modality: PSMA PET/CT | tracer: 18F-PSMA | view: axial | PET matrix: 200×200
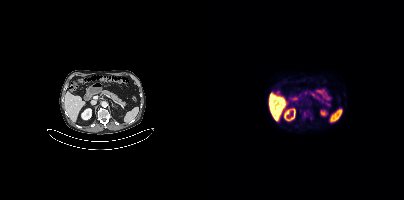
Coordinates are pixels of the whole 404×200 image, on the PET (right) panel. Small PSMA-avid focus (2 to 4 PET voxels across) near (center x, center y): (304, 113).